Paired axial CT (left) and PSMA PET (right), 18F-PSMA tracer. Acquired on GE Discovery 690.
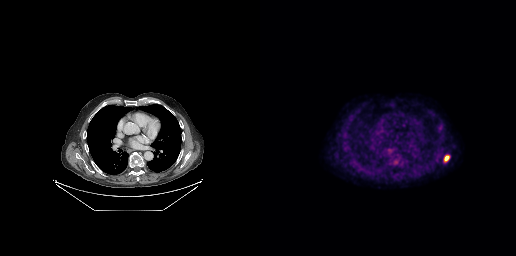
Coordinates are pixels of the whole 516×256 image, on the PET (right) panel. PSMA-avid tumor lesion bounding box (x0, y0)-(x1, y1): (444, 155)-(449, 161).